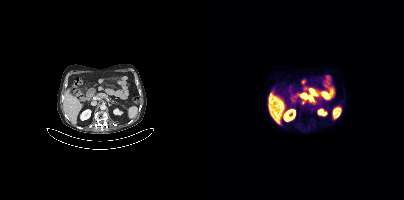
{"modality":"PSMA PET/CT","view":"axial","tracer":"18F-PSMA","image_size":[404,200],"boxes_on":"pet_panel","coord_format":"x0,y0,x1,y1","lesion_bboxes":[[301,93,305,97],[302,100,305,104]]}